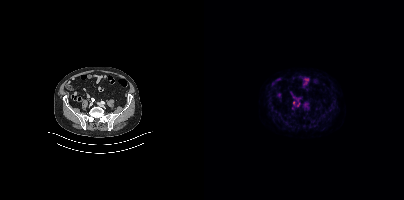
modality: PSMA PET/CT | tracer: [18F]PSMA-1007 | view: axial | PET matrix: 200×200
Coordinates are pixels of the whole 404×200 image, on the PET (right) panel. Small PSMA-avid focus (2 to 4 PET voxels across) near (center x, center y): (293, 102).